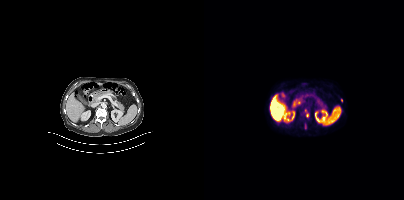
{"modality":"PSMA PET/CT","view":"axial","tracer":"18F","image_size":[404,200],"boxes_on":"pet_panel","coord_format":"x0,y0,x1,y1","lesion_bboxes":[[305,109,308,117]],"small_foci_centers":[[341,100],[305,126]]}